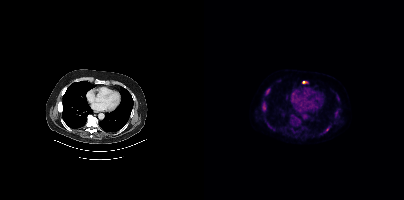
Coordinates are pixels of the whole 404×200 image, on the PET (right) panel. PSMA-avid tumor lesion bounding boxes:
| # | x0 | y0 | x1 | y1 |
|---|---|---|---|---|
| 1 | 262 | 102 | 266 | 108 |
| 2 | 265 | 88 | 270 | 94 |
| 3 | 302 | 81 | 307 | 83 |
Small PSMA-avid focus (2 to 4 PET voxels across) near (center x, center y): (327, 129).
Two-panel axial: CT | PSMA PET, [18F]PSMA-1007 tracer. Slice position z = -420 mm.